Paired axial CT (left) and PSMA PET (right), 18F-PSMA tracer.
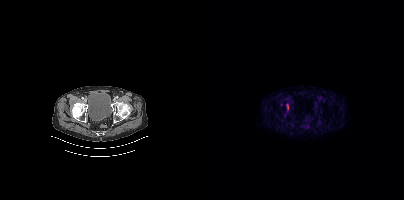
Coordinates are pixels of the whole 404×200 image, on the PET (right) panel. PSMA-avid tumor lesion bounding box (x0,y0,x1,y1): [287,104,288,109].